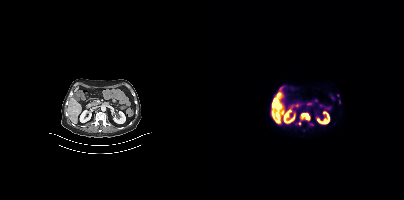
{"modality":"PSMA PET/CT","view":"axial","tracer":"18F","image_size":[404,200],"boxes_on":"pet_panel","coord_format":"x0,y0,x1,y1","lesion_bboxes":[[301,113,309,119],[272,101,277,105],[309,123,313,125]],"small_foci_centers":[[299,123]]}